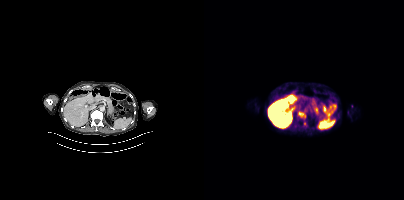
modality: PSMA PET/CT | tracer: 18F | view: axial | PET matrix: 200×200
Coordinates are pixels of the whole 404×200 image, on the PET (right) panel. PSMA-avid tumor lesion bounding box (x1, y1, x2, y2): x1=298 y1=111 x2=305 y2=117. Small PSMA-avid focus (2 to 4 PET voxels across) near (center x, center y): (304, 123).